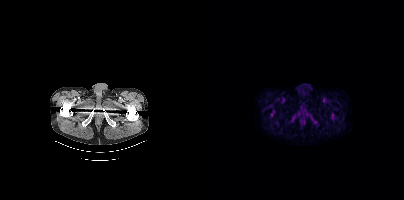
No PSMA-avid tumor lesions on this slice. Paired axial CT (left) and PSMA PET (right), [18F]PSMA-1007 tracer. Acquired on Siemens Biograph mCT Flow 20. Slice 38 of 438. PET matrix 200×200, 4.1 mm in-plane voxel size.